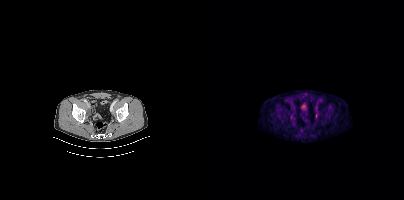
Coordinates are pixels of the whole 404×200 image, on the PET (right) panel. PSMA-avid tumor lesion bounding box (x0, y0)-(x1, y1): (315, 114)-(317, 118). Small PSMA-avid focus (2 to 4 PET voxels across) near (center x, center y): (291, 117).